Technique: Left: CT. Right: PSMA PET, same axial level, 18F-PSMA tracer. slice 315 of 407.
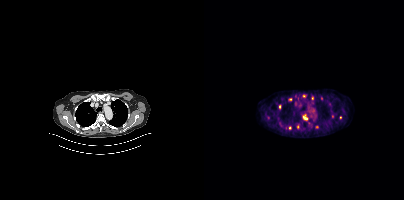
Findings: Coordinates are pixels of the whole 404×200 image, on the PET (right) panel. (showing 9 of 11 foci) PSMA-avid tumor lesion bounding box (x0, y0)-(x1, y1): (303, 115)-(307, 119). Small PSMA-avid foci (2 to 4 PET voxels across) near (center x, center y): (316, 127) | (279, 106) | (290, 128) | (303, 95) | (297, 126) | (321, 98) | (290, 99) | (340, 117).